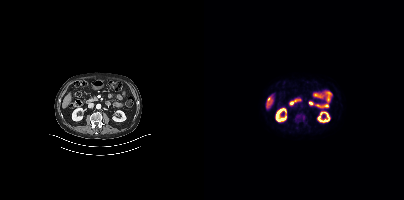
This slice has no annotated PSMA-avid lesion.
modality: PSMA PET/CT | tracer: 18F-PSMA | view: axial